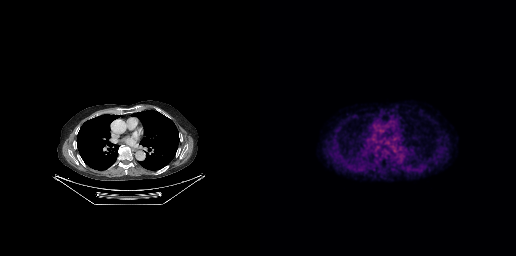
{"modality":"PSMA PET/CT","view":"axial","tracer":"[18F]PSMA-1007","image_size":[516,256],"boxes_on":"pet_panel","coord_format":"x0,y0,x1,y1","psma_avid_lesions":false}